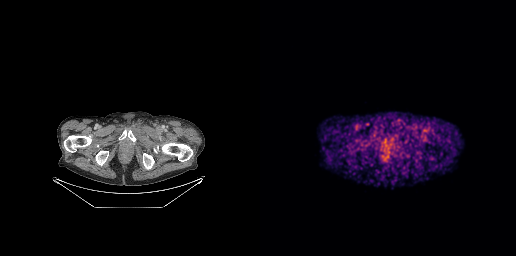
No PSMA-avid tumor lesions on this slice. Paired axial CT (left) and PSMA PET (right), 68Ga tracer. Slice 42 of 263. PET matrix 256×256, 2.7 mm in-plane voxel size.